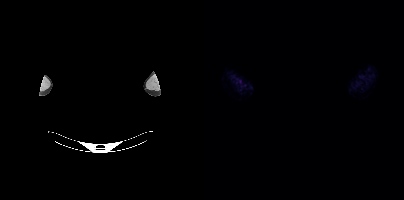
{"modality":"PSMA PET/CT","view":"axial","tracer":"[18F]PSMA-1007","image_size":[404,200],"boxes_on":"pet_panel","coord_format":"x0,y0,x1,y1","deidentification":"head region blanked (face removed)","psma_avid_lesions":false}